- Left: CT. Right: PSMA PET, same axial level, 18F-PSMA tracer
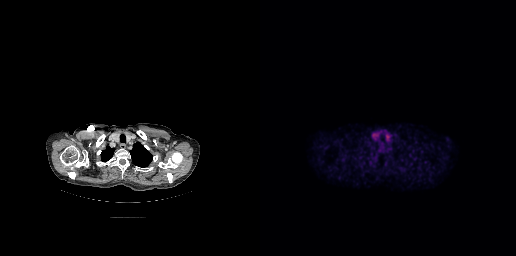
Findings: This slice has no annotated PSMA-avid lesion.